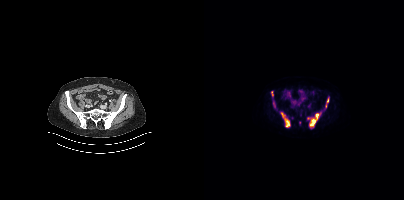
Two-panel axial: CT | PSMA PET, 18F-PSMA tracer. PET matrix 200×200, 4.1 mm in-plane voxel size. Coordinates are pixels of the whole 404×200 image, on the PET (right) panel. (showing 5 of 7 foci) PSMA-avid tumor lesion bounding boxes (x0, y0)-(x1, y1): (281, 112)-(290, 127); (310, 113)-(318, 126); (271, 91)-(273, 96). Small PSMA-avid foci (2 to 4 PET voxels across) near (center x, center y): (327, 100); (273, 104).